Paired axial CT (left) and PSMA PET (right), [18F]PSMA-1007 tracer. Slice 388 of 409. Head region blanked for anonymization (face removed).
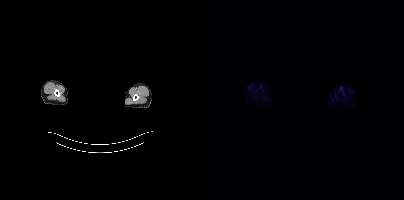
No PSMA-avid tumor lesions on this slice.